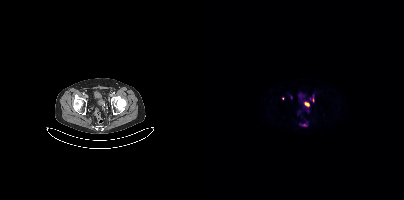
Findings: Coordinates are pixels of the whole 404×200 image, on the PET (right) panel. (showing 4 of 5 foci) PSMA-avid tumor lesion bounding boxes (x0,y0,x1,y1): [300,124,307,126], [305,103,309,106], [313,98,314,102]. Small PSMA-avid focus (2 to 4 PET voxels across) near (center x, center y): (282, 98).
- Two-panel axial: CT | PSMA PET, [68Ga]Ga-PSMA-11 tracer